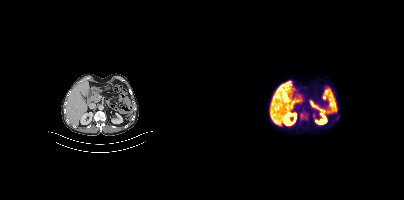
This slice has no annotated PSMA-avid lesion.
modality: PSMA PET/CT | tracer: 18F-PSMA | view: axial | PET matrix: 200×200